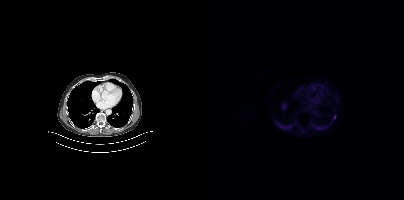
Left: CT. Right: PSMA PET, same axial level, [18F]PSMA-1007 tracer. Acquired on Siemens Biograph mCT Flow 20. Slice position z = -1080 mm.
Coordinates are pixels of the whole 404×200 image, on the PET (right) panel. PSMA-avid tumor lesion bounding boxes:
| # | x0 | y0 | x1 | y1 |
|---|---|---|---|---|
| 1 | 333 | 115 | 336 | 119 |